Paired axial CT (left) and PSMA PET (right), [68Ga]Ga-PSMA-11 tracer. Slice 59 of 263. PET matrix 256×256, 2.7 mm in-plane voxel size.
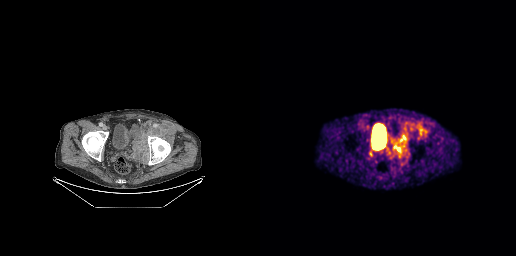
Coordinates are pixels of the whole 516×256 image, on the PET (right) panel. PSMA-avid tumor lesion bounding boxes:
| # | x0 | y0 | x1 | y1 |
|---|---|---|---|---|
| 1 | 393 | 135 | 408 | 156 |
| 2 | 416 | 124 | 427 | 135 |